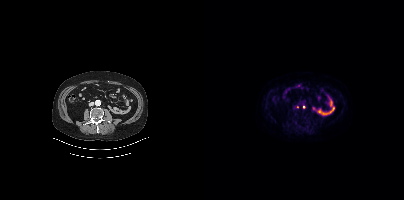
Coordinates are pixels of the whole 404×200 image, on the PET (right) panel. (showing 1 of 2 foci) Small PSMA-avid focus (2 to 4 PET voxels across) near (center x, center y): (303, 106).
modality: PSMA PET/CT | tracer: 18F-PSMA | view: axial | PET matrix: 200×200